Two-panel axial: CT | PSMA PET, 18F tracer. Acquired on Siemens Biograph mCT Flow 20. Slice position z = -1708 mm. PET matrix 200×200, 4.1 mm in-plane voxel size.
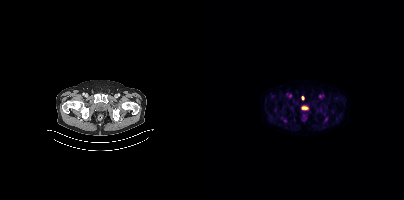
Coordinates are pixels of the whole 404×200 image, on the PET (right) panel. PSMA-avid tumor lesion bounding boxes (partial; 2 more foci not listed):
| # | x0 | y0 | x1 | y1 |
|---|---|---|---|---|
| 1 | 324 | 117 | 328 | 122 |
| 2 | 283 | 118 | 287 | 122 |
Small PSMA-avid focus (2 to 4 PET voxels across) near (center x, center y): (302, 98).